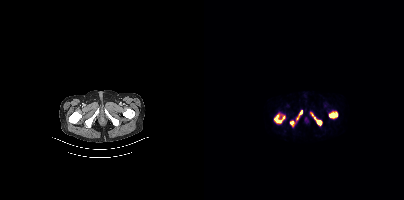
{"modality":"PSMA PET/CT","view":"axial","tracer":"18F","image_size":[404,200],"boxes_on":"pet_panel","coord_format":"x0,y0,x1,y1","lesion_bboxes":[[274,114,284,123],[329,112,337,118],[311,113,322,125],[296,110,302,120],[290,120,294,126]]}